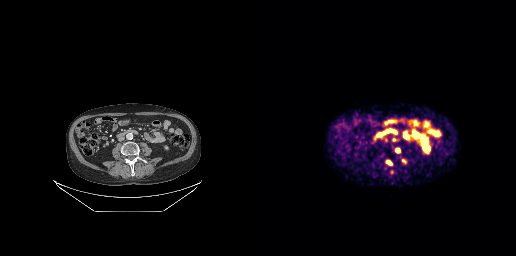
- Paired axial CT (left) and PSMA PET (right), 68Ga tracer
- slice 123 of 263
Findings: Coordinates are pixels of the whole 516×256 image, on the PET (right) panel. (showing 5 of 6 foci) PSMA-avid tumor lesion bounding boxes (x0,y0,x1,y1): [386,160,392,165], [396,148,399,152], [390,170,393,174], [402,159,406,163]. Small PSMA-avid focus (2 to 4 PET voxels across) near (center x, center y): (394, 139).